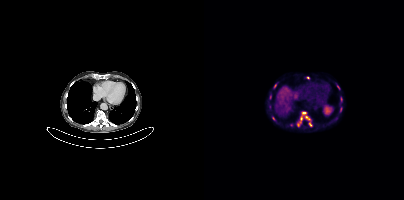
{"modality":"PSMA PET/CT","view":"axial","tracer":"18F-PSMA","image_size":[404,200],"boxes_on":"pet_panel","coord_format":"x0,y0,x1,y1","partial":true,"lesion_bboxes":[[297,112,310,126],[309,122,312,126],[341,97,342,101]],"small_foci_centers":[[275,85],[273,118],[308,77],[340,109]]}